Technique: Left: CT. Right: PSMA PET, same axial level, [18F]PSMA-1007 tracer. slice 81 of 195.
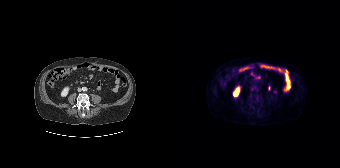
Findings: Negative for PSMA-avid disease on this slice.